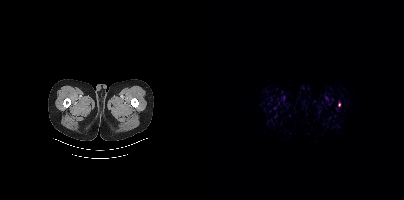
{"modality":"PSMA PET/CT","view":"axial","tracer":"18F-PSMA","image_size":[404,200],"boxes_on":"pet_panel","coord_format":"x0,y0,x1,y1","lesion_bboxes":[[338,102,340,106]]}